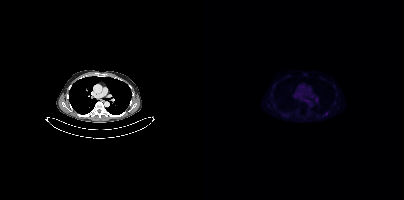
Coordinates are pixels of the whole 404×200 image, on the PET (right) panel. Small PSMA-avid focus (2 to 4 PET voxels across) near (center x, center y): (326, 113).
modality: PSMA PET/CT | tracer: 18F | view: axial